Paired axial CT (left) and PSMA PET (right), 68Ga-PSMA tracer. Slice position z = -1053 mm.
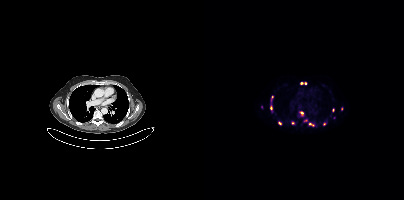
Coordinates are pixels of the whole 404×200 image, on the PET (right) panel. PSMA-avid tumor lesion bounding boxes (partial; 2 more foci not listed):
| # | x0 | y0 | x1 | y1 |
|---|---|---|---|---|
| 1 | 299 | 112 | 303 | 115 |
| 2 | 271 | 97 | 273 | 101 |
Small PSMA-avid foci (2 to 4 PET voxels across) near (center x, center y): (305, 120); (310, 124); (301, 83); (324, 124); (333, 110); (305, 83); (279, 122); (292, 122); (341, 108).